Technique: Paired axial CT (left) and PSMA PET (right), [18F]PSMA-1007 tracer. acquired on Siemens Biograph mCT Flow 20. PET matrix 200×200, 4.1 mm in-plane voxel size.
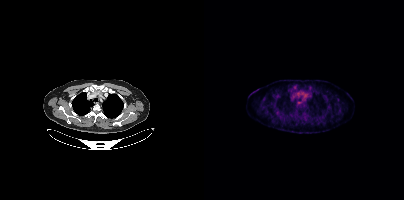
Findings: This slice has no annotated PSMA-avid lesion.